modality: PSMA PET/CT | tracer: [18F]PSMA-1007 | view: axial | PET matrix: 200×200 | redaction: privacy mask (black rectangle)
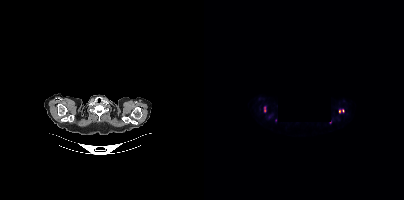
Coordinates are pixels of the whole 404×200 image, on the PET (right) panel. (showing 1 of 3 foci) PSMA-avid tumor lesion bounding box (x1, y1, x2, y2): x1=264 y1=107 x2=265 y2=111.